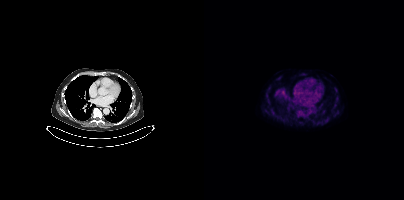
{"modality":"PSMA PET/CT","view":"axial","tracer":"18F","image_size":[404,200],"boxes_on":"pet_panel","coord_format":"x0,y0,x1,y1","psma_avid_lesions":false}